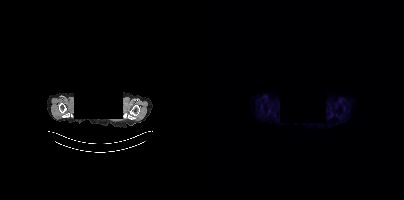
Two-panel axial: CT | PSMA PET, 18F tracer. PET matrix 200×200, 4.1 mm in-plane voxel size. The head region is masked for de-identification. No PSMA-avid tumor lesions on this slice.